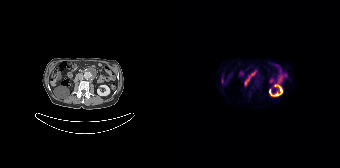
Findings: No tumor lesions annotated on this slice.
- Paired axial CT (left) and PSMA PET (right), [18F]PSMA-1007 tracer
- acquired on Siemens Biograph 64-4R TruePoint